Left: CT. Right: PSMA PET, same axial level, 18F tracer. Slice 160 of 389. PET matrix 200×200, 4.1 mm in-plane voxel size.
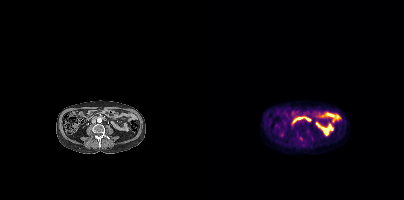
Coordinates are pixels of the whole 404×200 image, on the PET (right) panel. PSMA-avid tumor lesion bounding boxes:
| # | x0 | y0 | x1 | y1 |
|---|---|---|---|---|
| 1 | 299 | 137 | 303 | 140 |